- Paired axial CT (left) and PSMA PET (right), 18F tracer
- slice 92 of 387
- PET matrix 200×200, 4.1 mm in-plane voxel size
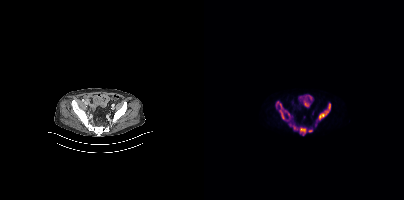
Findings: Coordinates are pixels of the whole 404×200 image, on the PET (right) panel. PSMA-avid tumor lesion bounding boxes (x0,y0,x1,y1): [318,103,330,119]; [276,101,284,119]; [299,127,306,134]; [293,126,297,129]; [285,110,289,116]; [308,130,312,131].